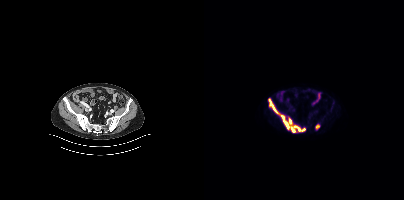
Findings: Coordinates are pixels of the whole 404×200 image, on the PET (right) panel. PSMA-avid tumor lesion bounding box (x0, y0)-(x1, y1): (268, 99)-(305, 132). Small PSMA-avid focus (2 to 4 PET voxels across) near (center x, center y): (317, 126).
- Paired axial CT (left) and PSMA PET (right), 18F-PSMA tracer
- acquired on Siemens Biograph mCT Flow 20
- slice position z = -842 mm